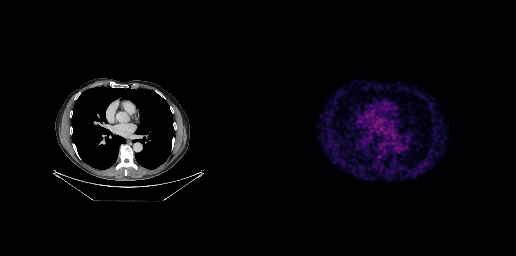
Technique: Paired axial CT (left) and PSMA PET (right), 68Ga-PSMA tracer. acquired on GE Discovery 690. PET matrix 256×256, 2.7 mm in-plane voxel size.
Findings: This slice has no annotated PSMA-avid lesion.